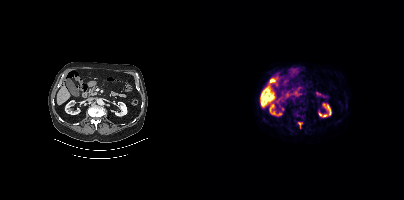
Coordinates are pixels of the whole 404×200 image, on the PET (right) panel. PSMA-avid tumor lesion bounding box (x0,y0,x1,y1): [298,122,302,128].
modality: PSMA PET/CT | tracer: 18F | view: axial